modality: PSMA PET/CT | tracer: [18F]PSMA-1007 | view: axial
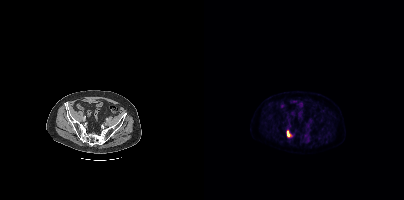
Coordinates are pixels of the whole 404×200 image, on the PET (right) panel. PSMA-avid tumor lesion bounding box (x0, y0)-(x1, y1): (287, 131)-(289, 136).